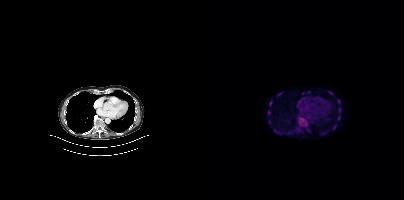
Findings: Coordinates are pixels of the whole 404×200 image, on the PET (right) panel. PSMA-avid tumor lesion bounding boxes (x0,y0,x1,y1): [337,99,340,103] [269,101,271,106] [339,107,341,113] [268,110,270,114] [338,116,340,120]. Small PSMA-avid focus (2 to 4 PET voxels across) near (center x, center y): (278, 94).
Technique: Two-panel axial: CT | PSMA PET, 18F tracer. acquired on Siemens Biograph mCT Flow 20. slice position z = -449 mm.